modality: PSMA PET/CT | tracer: 18F | view: axial | deidentification: rectangular block over head set to black
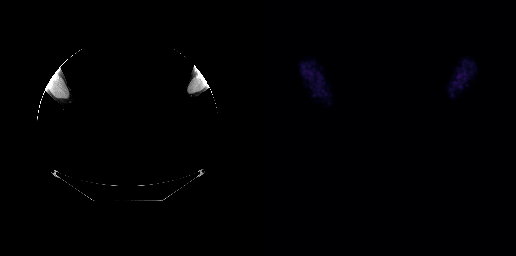
No tumor lesions annotated on this slice.